Paired axial CT (left) and PSMA PET (right), 18F tracer. Acquired on Siemens Biograph mCT Flow 20. Slice position z = -532 mm. PET matrix 200×200, 4.1 mm in-plane voxel size.
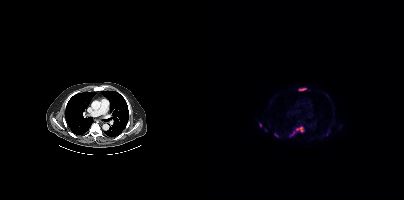
Coordinates are pixels of the whole 404×200 image, on the PET (right) panel. (showing 5 of 7 foci) PSMA-avid tumor lesion bounding boxes (x0,y0,x1,y1): [296,127,303,131] [299,88,306,90] [274,133,278,136]. Small PSMA-avid foci (2 to 4 PET voxels across) near (center x, center y): (260, 124) (291, 135).